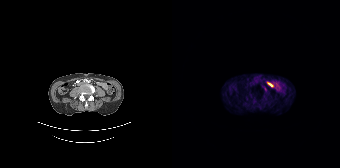
Findings: Only PSMA-avid lesion pieces thinner than 2 PET voxels on this slice (not listed).
- Left: CT. Right: PSMA PET, same axial level, 68Ga tracer
- acquired on Siemens Biograph 64-4R TruePoint
- slice position z = -1188 mm